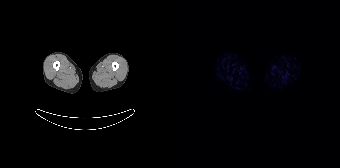
Left: CT. Right: PSMA PET, same axial level, 18F tracer. Slice position z = 1278 mm. PET matrix 168×168, 4.1 mm in-plane voxel size. No PSMA-avid tumor lesions on this slice.